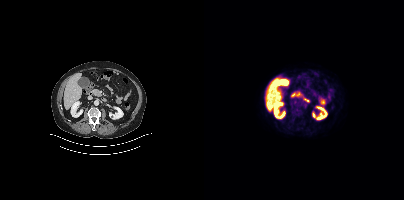
This slice has no annotated PSMA-avid lesion. Paired axial CT (left) and PSMA PET (right), [18F]PSMA-1007 tracer. PET matrix 200×200, 4.1 mm in-plane voxel size.